modality: PSMA PET/CT | tracer: [18F]PSMA-1007 | view: axial
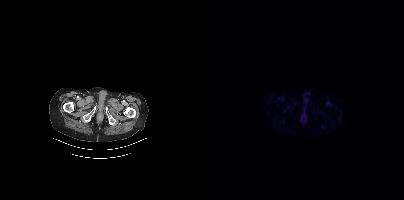
Negative for PSMA-avid disease on this slice.